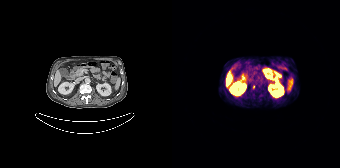
{"image_size":[340,168],"boxes_on":"pet_panel","coord_format":"x0,y0,x1,y1","lesion_bboxes":[[253,85,254,89]],"modality":"PSMA PET/CT","view":"axial","tracer":"[68Ga]Ga-PSMA-11"}